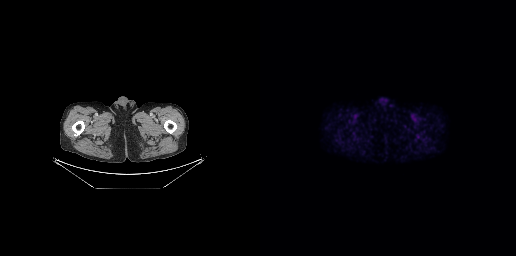
Left: CT. Right: PSMA PET, same axial level, 18F-PSMA tracer. Acquired on GE Discovery 690. Slice 42 of 263. Negative for PSMA-avid disease on this slice.